Left: CT. Right: PSMA PET, same axial level, 18F-PSMA tracer. Acquired on Siemens Biograph 64-4R TruePoint. Slice 56 of 165.
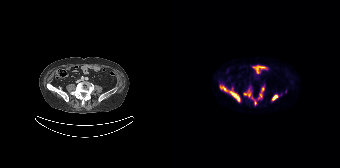
Coordinates are pixels of the whole 340×168 image, on the PET (right) panel. PSMA-avid tumor lesion bounding boxes (partial; 1 more focus not listed):
| # | x0 | y0 | x1 | y1 |
|---|---|---|---|---|
| 1 | 220 | 85 | 240 | 101 |
| 2 | 272 | 94 | 278 | 100 |
| 3 | 244 | 91 | 250 | 96 |
| 4 | 259 | 93 | 262 | 98 |
| 5 | 261 | 87 | 264 | 91 |
Small PSMA-avid focus (2 to 4 PET voxels across) near (center x, center y): (255, 102).